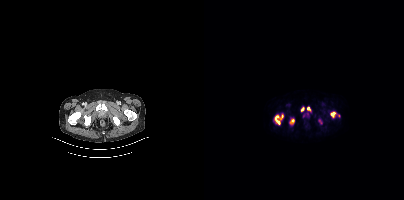
- Two-panel axial: CT | PSMA PET, 18F-PSMA tracer
- PET matrix 200×200, 4.1 mm in-plane voxel size
Findings: Coordinates are pixels of the whole 404×200 image, on the PET (right) panel. (showing 6 of 9 foci) PSMA-avid tumor lesion bounding boxes (x0, y0)-(x1, y1): (275, 115)-(280, 124) / (290, 119)-(294, 124) / (331, 112)-(335, 117) / (301, 107)-(303, 111) / (281, 115)-(283, 119). Small PSMA-avid focus (2 to 4 PET voxels across) near (center x, center y): (308, 108).